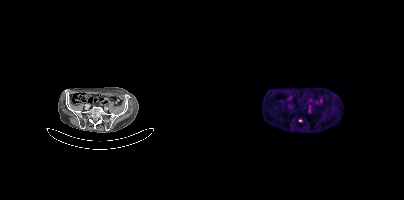
modality: PSMA PET/CT | tracer: [68Ga]Ga-PSMA-11 | view: axial | PET matrix: 200×200
Coordinates are pixels of the whole 404×200 image, on the PET (right) panel. Small PSMA-avid focus (2 to 4 PET voxels across) near (center x, center y): (300, 120).